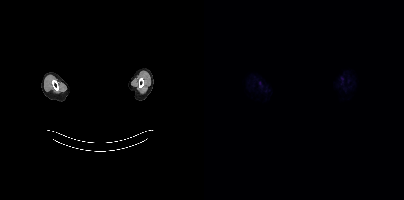
- any black rectangle over the head is a privacy mask, not anatomy
- Paired axial CT (left) and PSMA PET (right), 18F-PSMA tracer
- PET matrix 200×200, 4.1 mm in-plane voxel size
Findings: This slice has no annotated PSMA-avid lesion.